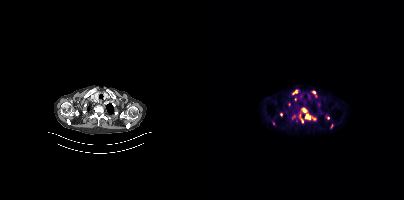
Findings: Coordinates are pixels of the whole 404×200 image, on the PET (right) panel. PSMA-avid tumor lesion bounding boxes (x0, y0)-(x1, y1): (298, 107)-(316, 123) / (292, 89)-(298, 94) / (312, 90)-(317, 97) / (272, 120)-(275, 125) / (280, 112)-(282, 116) / (331, 124)-(332, 128). Small PSMA-avid foci (2 to 4 PET voxels across) near (center x, center y): (328, 118) / (289, 104) / (296, 120).
- Left: CT. Right: PSMA PET, same axial level, 18F tracer
- slice 296 of 373